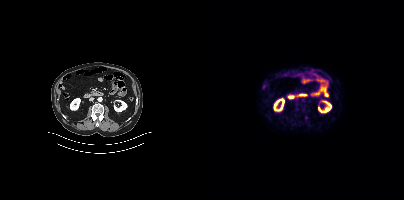
- Two-panel axial: CT | PSMA PET, 18F-PSMA tracer
- slice position z = -772 mm
- PET matrix 200×200, 4.1 mm in-plane voxel size
Findings: Coordinates are pixels of the whole 404×200 image, on the PET (right) panel. Small PSMA-avid focus (2 to 4 PET voxels across) near (center x, center y): (306, 117).